Two-panel axial: CT | PSMA PET, 68Ga-PSMA tracer. PET matrix 168×168, 4.1 mm in-plane voxel size.
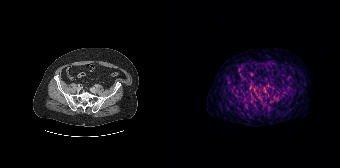
This slice has no annotated PSMA-avid lesion.